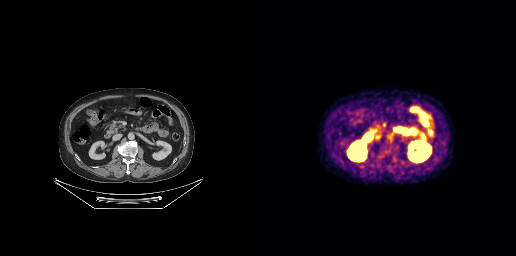
Technique: Left: CT. Right: PSMA PET, same axial level, 18F-PSMA tracer. slice position z = -488 mm.
Findings: This slice has no annotated PSMA-avid lesion.